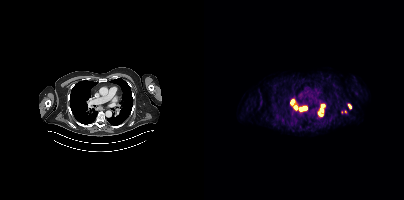
Coordinates are pixels of the whole 404×200 image, on the PET (right) panel. (showing 6 of 7 foci) PSMA-avid tumor lesion bounding boxes (x0,y0,x1,y1): [319,108,323,115], [300,107,306,110], [291,100,293,105]. Small PSMA-avid foci (2 to 4 PET voxels across) near (center x, center y): (295, 107), (323, 105), (349, 105).